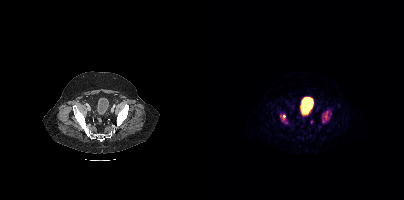
Coordinates are pixels of the whole 404×200 image, on the PET (right) panel. (showing 2 of 5 foci) PSMA-avid tumor lesion bounding boxes (x0, y0)-(x1, y1): (322, 109)-(331, 123) / (282, 114)-(285, 120).